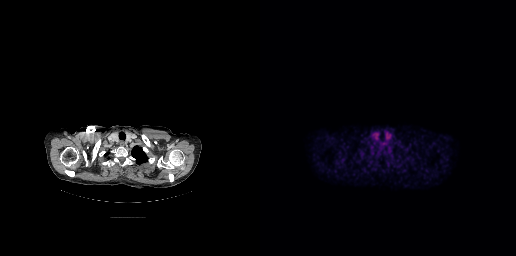
- Left: CT. Right: PSMA PET, same axial level, 18F-PSMA tracer
- PET matrix 256×256, 2.7 mm in-plane voxel size
Findings: No PSMA-avid tumor lesions on this slice.